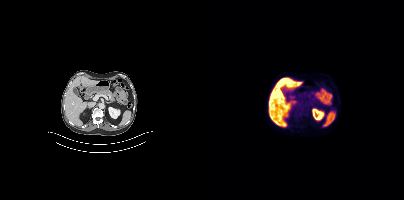
Findings: This slice has no annotated PSMA-avid lesion.
Technique: Left: CT. Right: PSMA PET, same axial level, 18F-PSMA tracer.